- Two-panel axial: CT | PSMA PET, [68Ga]Ga-PSMA-11 tracer
- acquired on Siemens Biograph mCT Flow 20
- slice position z = -1522 mm
- PET matrix 200×200, 4.1 mm in-plane voxel size
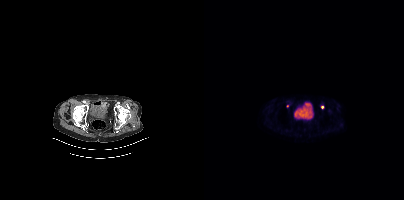
Findings: Coordinates are pixels of the whole 404×200 image, on the PET (right) panel. Small PSMA-avid foci (2 to 4 PET voxels across) near (center x, center y): (322, 107); (287, 105).